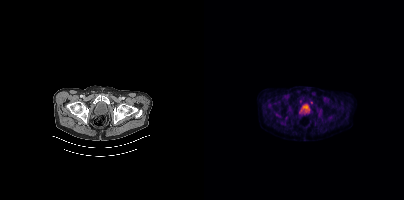
{"modality":"PSMA PET/CT","view":"axial","tracer":"18F","image_size":[404,200],"boxes_on":"pet_panel","coord_format":"x0,y0,x1,y1","partial":true,"lesion_bboxes":[],"small_foci_centers":[[300,101]]}